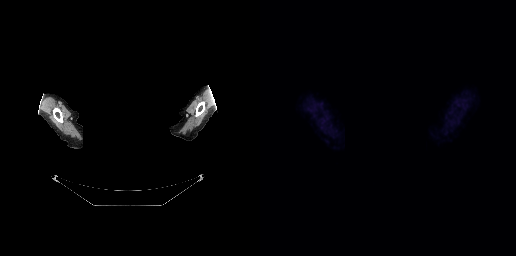
de-identification: head region blacked out before release | modality: PSMA PET/CT | tracer: [18F]PSMA-1007 | view: axial
This slice has no annotated PSMA-avid lesion.